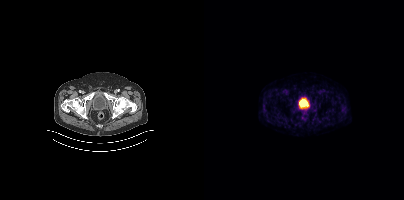
Negative for PSMA-avid disease on this slice. Paired axial CT (left) and PSMA PET (right), 68Ga-PSMA tracer.